Technique: Paired axial CT (left) and PSMA PET (right), 18F tracer. slice position z = -316 mm. PET matrix 256×256, 2.7 mm in-plane voxel size.
Note: The head region is masked for de-identification.
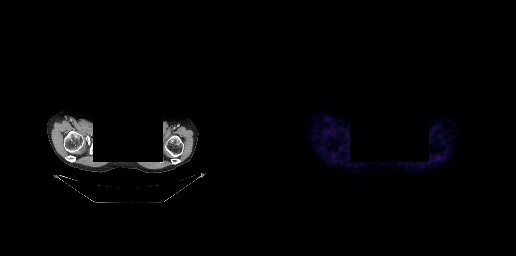
Findings: This slice has no annotated PSMA-avid lesion.